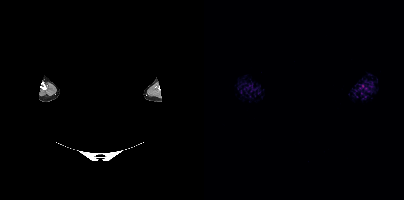
{"modality":"PSMA PET/CT","view":"axial","tracer":"18F","image_size":[404,200],"boxes_on":"pet_panel","coord_format":"x0,y0,x1,y1","psma_avid_lesions":false,"redaction":"rectangular block over head set to black"}